Technique: Two-panel axial: CT | PSMA PET, 18F tracer. acquired on GE Discovery 690. slice 214 of 263. PET matrix 256×256, 2.7 mm in-plane voxel size.
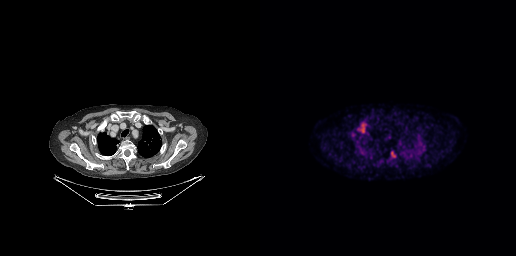
Findings: Coordinates are pixels of the whole 516×256 image, on the PET (right) panel. PSMA-avid tumor lesion bounding boxes (x1, y1, x2, y2): x1=357 y1=122 x2=366 y2=133 | x1=391 y1=151 x2=395 y2=157.